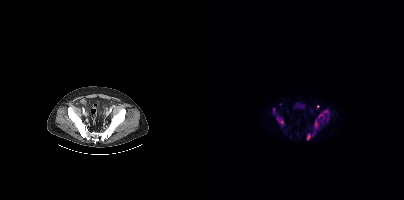
Coordinates are pixels of the whole 404×200 image, on the PET (right) panel. (showing 6 of 8 foci) PSMA-avid tumor lesion bounding boxes (x0,y0,x1,y1): [318,110,328,117] [315,119,318,127] [307,134,310,140]. Small PSMA-avid foci (2 to 4 PET voxels across) near (center x, center y): (281, 121) (317, 106) (327, 119).